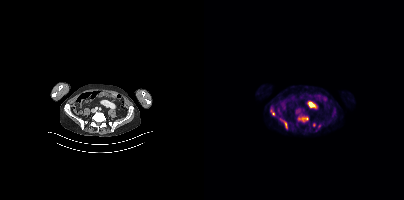
{"image_size":[404,200],"boxes_on":"pet_panel","coord_format":"x0,y0,x1,y1","lesion_bboxes":[[298,117,308,121],[280,119,287,129],[271,110,274,115]],"modality":"PSMA PET/CT","view":"axial","tracer":"18F-PSMA"}